Left: CT. Right: PSMA PET, same axial level, [18F]PSMA-1007 tracer. Acquired on GE Discovery 690.
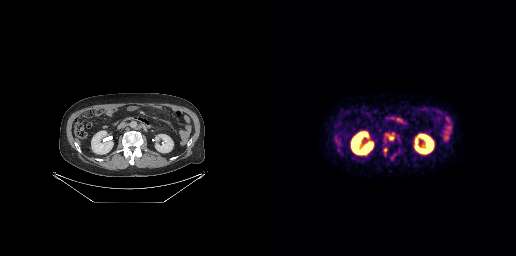
Coordinates are pixels of the whole 516×256 image, on the PET (right) panel. PSMA-avid tumor lesion bounding boxes (partial; 1 more focus not listed):
| # | x0 | y0 | x1 | y1 |
|---|---|---|---|---|
| 1 | 385 | 132 | 394 | 140 |
| 2 | 384 | 148 | 387 | 155 |